Technique: Paired axial CT (left) and PSMA PET (right), 18F tracer. PET matrix 200×200, 4.1 mm in-plane voxel size.
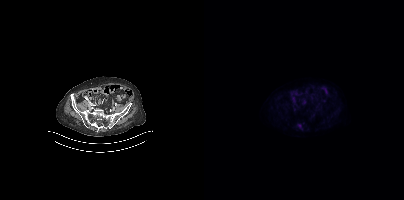
Findings: Coordinates are pixels of the whole 404×200 image, on the PET (right) panel. Small PSMA-avid focus (2 to 4 PET voxels across) near (center x, center y): (299, 125).